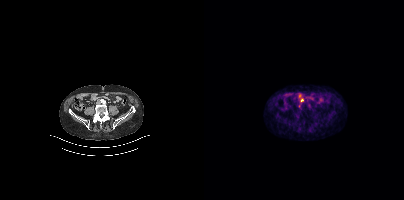
Findings: Coordinates are pixels of the whole 404×200 image, on the PET (right) panel. Small PSMA-avid focus (2 to 4 PET voxels across) near (center x, center y): (301, 100).
Technique: Two-panel axial: CT | PSMA PET, [68Ga]Ga-PSMA-11 tracer. acquired on Siemens Biograph mCT Flow 20. slice 131 of 405.